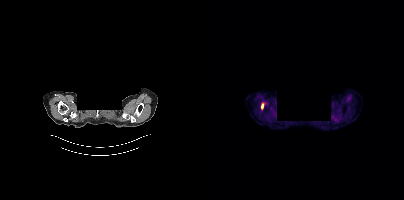
Coordinates are pixels of the whole 404×200 image, on the PET (right) panel. PSMA-avid tumor lesion bounding box (x0, y0)-(x1, y1): (261, 104)-(263, 108). Paired axial CT (left) and PSMA PET (right), 18F-PSMA tracer. Slice 335 of 377. PET matrix 200×200, 4.1 mm in-plane voxel size. A rectangle over the head was blacked out to remove identifiable facial features.